modality: PSMA PET/CT | tracer: 18F | view: axial | PET matrix: 200×200
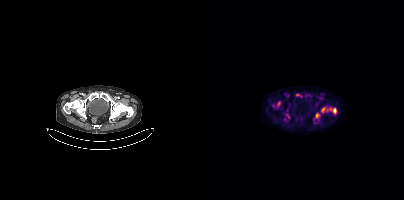
Coordinates are pixels of the whole 404×200 image, on the PET (right) panel. (showing 3 of 5 foci) PSMA-avid tumor lesion bounding boxes (x0, y0)-(x1, y1): (330, 108)-(336, 113); (322, 108)-(324, 112). Small PSMA-avid focus (2 to 4 PET voxels across) near (center x, center y): (317, 115).